- Paired axial CT (left) and PSMA PET (right), 18F tracer
- acquired on Siemens Biograph mCT Flow 20
- slice 380 of 395
- PET matrix 200×200, 4.1 mm in-plane voxel size
- the head region is masked for de-identification
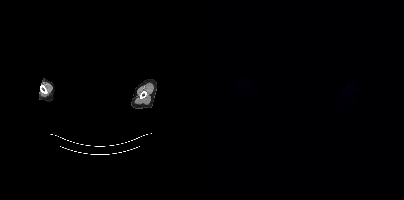
Findings: Negative for PSMA-avid disease on this slice.